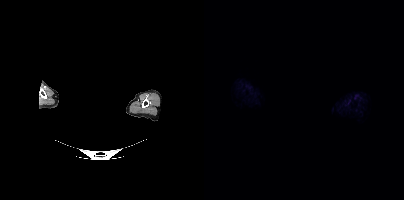
Findings: Negative for PSMA-avid disease on this slice.
Technique: Two-panel axial: CT | PSMA PET, [18F]PSMA-1007 tracer. PET matrix 200×200, 4.1 mm in-plane voxel size.
Note: A rectangle over the head was blacked out to remove identifiable facial features.